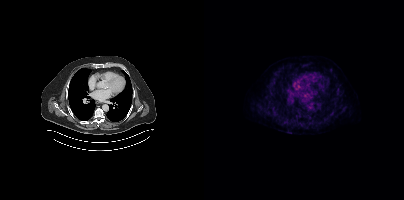
modality: PSMA PET/CT | tracer: 18F-PSMA | view: axial | PET matrix: 200×200
Only PSMA-avid lesion pieces thinner than 2 PET voxels on this slice (not listed).